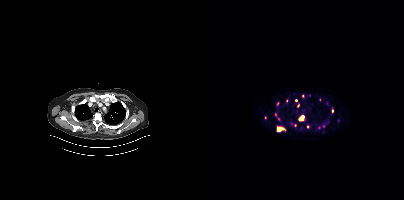
{"modality":"PSMA PET/CT","view":"axial","tracer":"[18F]PSMA-1007","image_size":[404,200],"boxes_on":"pet_panel","coord_format":"x0,y0,x1,y1","partial":true,"lesion_bboxes":[[277,126,285,131],[298,115,304,121],[331,107,333,112]],"small_foci_centers":[[320,99],[296,100],[298,105],[302,96],[326,103],[286,100],[275,114],[295,125],[307,126],[277,103],[278,118]]}